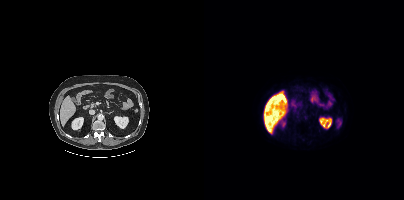
Findings: Negative for PSMA-avid disease on this slice.
Technique: Two-panel axial: CT | PSMA PET, 18F tracer. acquired on Siemens Biograph mCT Flow 20. slice 201 of 417. PET matrix 200×200, 4.1 mm in-plane voxel size.